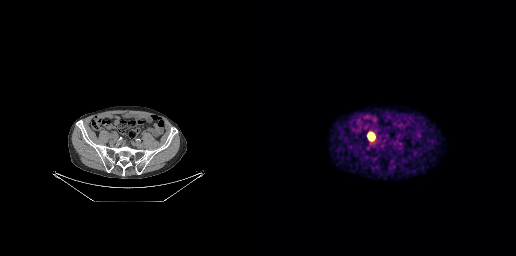
Coordinates are pixels of the whole 516×256 image, on the PET (right) panel. PSMA-avid tumor lesion bounding box (x0, y0)-(x1, y1): (369, 134)-(373, 139).
modality: PSMA PET/CT | tracer: 68Ga | view: axial